Head region blanked for anonymization (face removed).
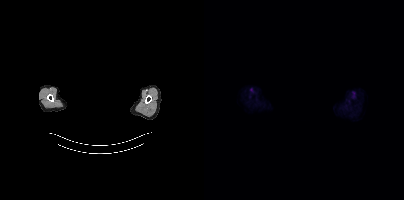
Negative for PSMA-avid disease on this slice.